Two-panel axial: CT | PSMA PET, [68Ga]Ga-PSMA-11 tracer. Slice position z = -1576 mm.
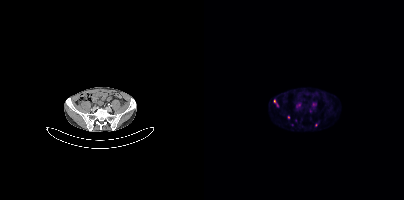
Coordinates are pixels of the whole 404×200 image, on the PET (right) panel. (showing 5 of 6 foci) PSMA-avid tumor lesion bounding box (x1, y1, x2, y2): x1=296 y1=103 x2=300 y2=107. Small PSMA-avid foci (2 to 4 PET voxels across) near (center x, center y): (274, 101) / (288, 117) / (277, 105) / (292, 124).